Paired axial CT (left) and PSMA PET (right), [18F]PSMA-1007 tracer. Slice 84 of 452. PET matrix 200×200, 4.1 mm in-plane voxel size.
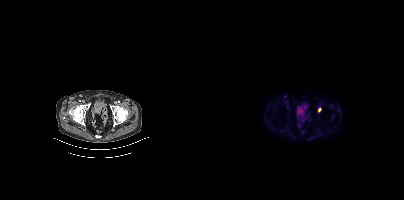
Coordinates are pixels of the whole 404×200 image, on the PET (right) panel. Small PSMA-avid foci (2 to 4 PET voxels across) near (center x, center y): (285, 96) / (319, 110).